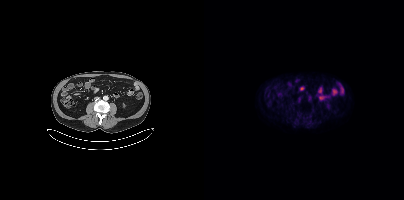
- Left: CT. Right: PSMA PET, same axial level, [18F]PSMA-1007 tracer
- acquired on Siemens Biograph mCT Flow 20
- slice position z = -1282 mm
Findings: This slice has no annotated PSMA-avid lesion.